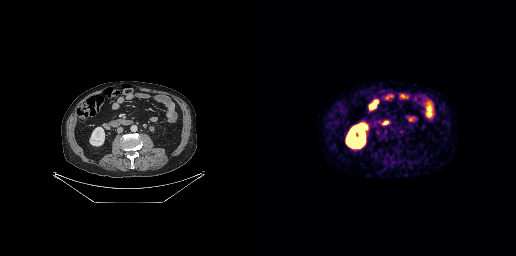
This slice has no annotated PSMA-avid lesion.
modality: PSMA PET/CT | tracer: [18F]PSMA-1007 | view: axial | PET matrix: 256×256